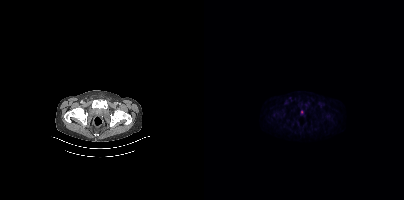
Two-panel axial: CT | PSMA PET, [18F]PSMA-1007 tracer. PET matrix 200×200, 4.1 mm in-plane voxel size. Coordinates are pixels of the whole 404×200 image, on the PET (right) panel. Small PSMA-avid focus (2 to 4 PET voxels across) near (center x, center y): (301, 111).